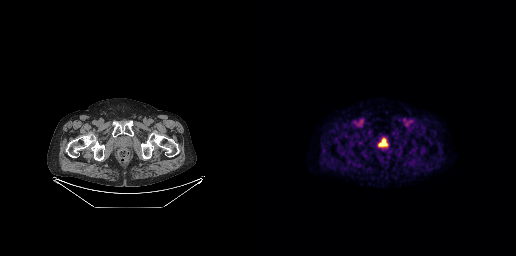
Paired axial CT (left) and PSMA PET (right), 18F tracer. PET matrix 256×256, 2.7 mm in-plane voxel size. Coordinates are pixels of the whole 516×256 image, on the PET (right) panel. PSMA-avid tumor lesion bounding box (x0,y0,x1,y1): [378,138,387,146].